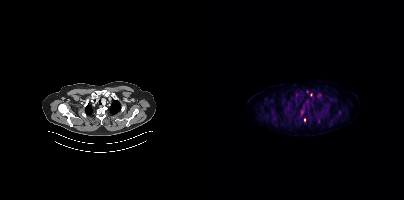
Coordinates are pixels of the whole 404×200 image, on the PET (right) panel. PSMA-avid tumor lesion bounding boxes (partial; 1 more focus not listed):
| # | x0 | y0 | x1 | y1 |
|---|---|---|---|---|
| 1 | 317 | 93 | 321 | 97 |
Small PSMA-avid foci (2 to 4 PET voxels across) near (center x, center y): (307, 91); (304, 119); (301, 112).
Left: CT. Right: PSMA PET, same axial level, [18F]PSMA-1007 tracer. Slice 327 of 411.